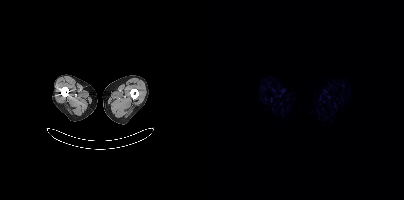
Negative for PSMA-avid disease on this slice. Left: CT. Right: PSMA PET, same axial level, [18F]PSMA-1007 tracer. Slice position z = -348 mm. PET matrix 200×200, 4.1 mm in-plane voxel size.